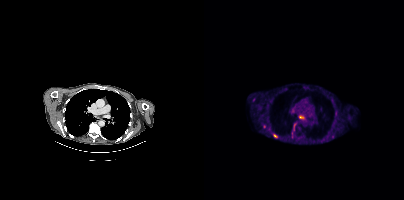
Coordinates are pixels of the whole 404×200 image, on the PET (right) panel. (showing 2 of 6 foci) PSMA-avid tumor lesion bounding box (x0, y0)-(x1, y1): (273, 134)-(277, 137). Small PSMA-avid focus (2 to 4 PET voxels across) near (center x, center y): (322, 140).